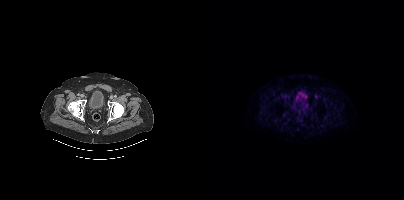
Negative for PSMA-avid disease on this slice.